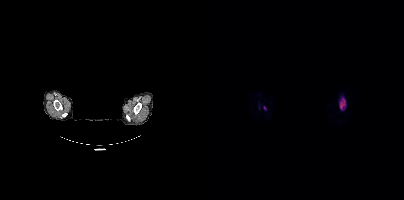
Coordinates are pixels of the whole 404×200 image, on the PET (right) panel. PSMA-avid tumor lesion bounding box (x0,y0,x1,y1): [339,97,346,110]. Small PSMA-avid focus (2 to 4 PET voxels across) near (center x, center y): (265, 107).
Privacy masking over the head, with the pixels inside a rectangle set to black.